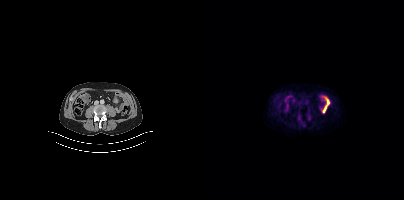
This slice has no annotated PSMA-avid lesion.